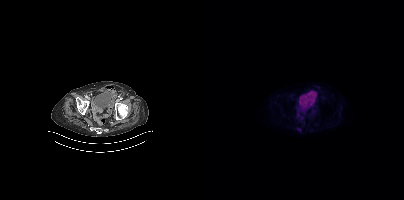
Coordinates are pixels of the whole 404×200 image, on the PET (right) panel. (showing 1 of 2 foci) Small PSMA-avid focus (2 to 4 PET voxels across) near (center x, center y): (299, 129).